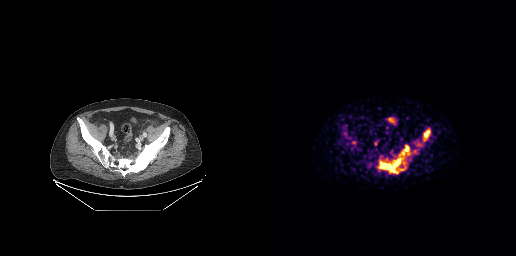
Left: CT. Right: PSMA PET, same axial level, 68Ga-PSMA tracer. Acquired on GE Discovery 690. Coordinates are pixels of the whole 516×256 image, on the PET (right) panel. (showing 4 of 5 foci) PSMA-avid tumor lesion bounding boxes (x0, y0)-(x1, y1): (378, 145)-(409, 173) | (424, 130)-(429, 140) | (400, 169)-(404, 170). Small PSMA-avid focus (2 to 4 PET voxels across) near (center x, center y): (354, 142).